modality: PSMA PET/CT | tracer: 18F | view: axial | PET matrix: 200×200
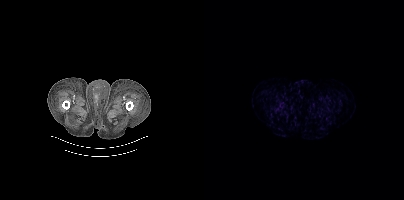
This slice has no annotated PSMA-avid lesion.